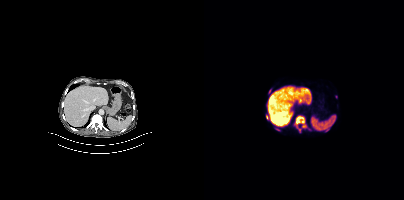
Left: CT. Right: PSMA PET, same axial level, [18F]PSMA-1007 tracer. Acquired on Siemens Biograph mCT Flow 20. Slice position z = -496 mm. PET matrix 200×200, 4.1 mm in-plane voxel size. Coordinates are pixels of the whole 404×200 image, on the PET (right) panel. (showing 6 of 8 foci) PSMA-avid tumor lesion bounding boxes (x0,y0,x1,y1): [294,116,306,127] [276,128,280,130]. Small PSMA-avid foci (2 to 4 PET voxels across) near (center x, center y): (267, 116) (299, 130) (309, 129) (269, 91).